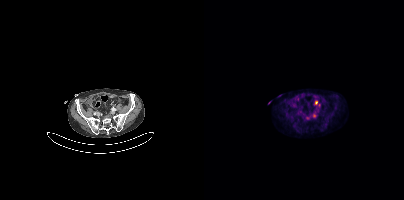
Two-panel axial: CT | PSMA PET, 18F tracer. Acquired on Siemens Biograph mCT Flow 20. Slice position z = -1436 mm. Coordinates are pixels of the whole 404×200 image, on the PET (right) panel. (showing 3 of 4 foci) Small PSMA-avid foci (2 to 4 PET voxels across) near (center x, center y): (314, 115) | (316, 102) | (307, 117).